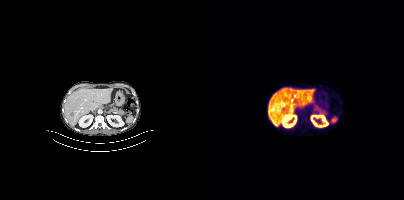
{"modality":"PSMA PET/CT","view":"axial","tracer":"18F","image_size":[404,200],"boxes_on":"pet_panel","coord_format":"x0,y0,x1,y1","psma_avid_lesions":false}